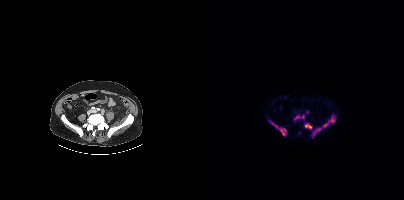
{"modality":"PSMA PET/CT","view":"axial","tracer":"18F-PSMA","image_size":[404,200],"boxes_on":"pet_panel","coord_format":"x0,y0,x1,y1","lesion_bboxes":[[311,114,335,137],[294,115,304,120],[279,127,286,135],[304,123,311,128],[272,122,277,127]]}